- Paired axial CT (left) and PSMA PET (right), 18F-PSMA tracer
- acquired on Siemens Biograph mCT Flow 20
- PET matrix 200×200, 4.1 mm in-plane voxel size
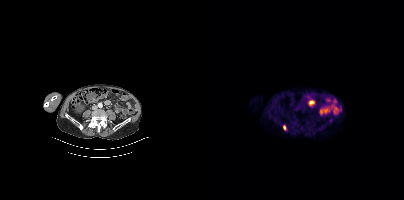
Findings: Coordinates are pixels of the whole 404×200 image, on the PET (right) panel. PSMA-avid tumor lesion bounding box (x1, y1, x2, y2): x1=283 y1=125 x2=285 y2=129.